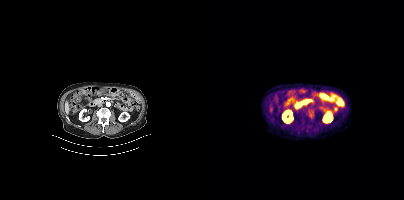
Negative for PSMA-avid disease on this slice. Left: CT. Right: PSMA PET, same axial level, 18F tracer. Acquired on Siemens Biograph mCT Flow 20. Slice 178 of 397.